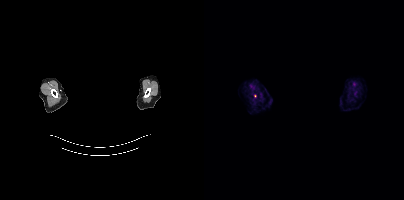
{"image_size":[404,200],"boxes_on":"pet_panel","coord_format":"x0,y0,x1,y1","lesion_bboxes":[],"small_foci_centers":[[255,96]],"modality":"PSMA PET/CT","view":"axial","tracer":"[18F]PSMA-1007","deidentification":"facial region redacted"}